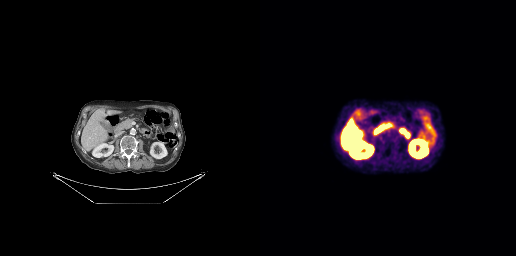
No PSMA-avid tumor lesions on this slice. Paired axial CT (left) and PSMA PET (right), [18F]PSMA-1007 tracer. Slice position z = -600 mm. PET matrix 256×256, 2.7 mm in-plane voxel size.